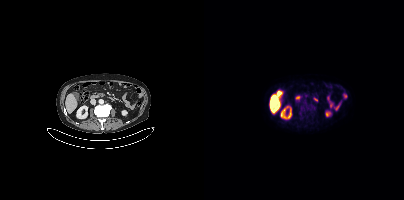
{"modality":"PSMA PET/CT","view":"axial","tracer":"18F","image_size":[404,200],"boxes_on":"pet_panel","coord_format":"x0,y0,x1,y1","psma_avid_lesions":false}